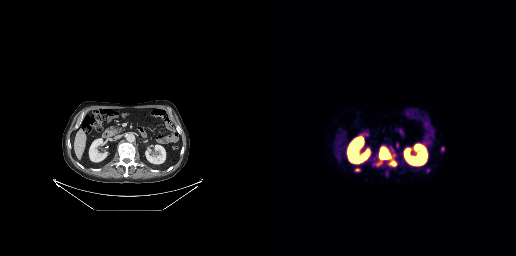
{"modality":"PSMA PET/CT","view":"axial","tracer":"68Ga","image_size":[516,256],"boxes_on":"pet_panel","coord_format":"x0,y0,x1,y1","partial":true,"lesion_bboxes":[[379,147,394,159],[390,161,396,165],[355,168,359,171]],"small_foci_centers":[[442,148]]}